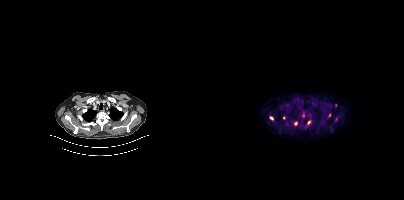
Technique: Left: CT. Right: PSMA PET, same axial level, [18F]PSMA-1007 tracer. acquired on Siemens Biograph mCT Flow 20. slice position z = -444 mm. PET matrix 200×200, 4.1 mm in-plane voxel size.
Findings: Coordinates are pixels of the whole 404×200 image, on the PET (right) panel. (showing 5 of 6 foci) Small PSMA-avid foci (2 to 4 PET voxels across) near (center x, center y): (271, 117); (308, 122); (295, 123); (283, 117); (303, 115).